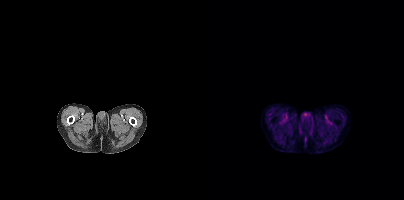
No PSMA-avid tumor lesions on this slice.